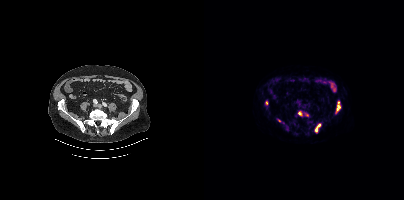
Left: CT. Right: PSMA PET, same axial level, 18F-PSMA tracer. Acquired on Siemens Biograph mCT Flow 20. Slice 145 of 454. PET matrix 200×200, 4.1 mm in-plane voxel size. Coordinates are pixels of the whole 404×200 image, on the PET (right) panel. PSMA-avid tumor lesion bounding boxes (x0, y0)-(x1, y1): (335, 101)-(340, 113) | (315, 124)-(320, 132). Small PSMA-avid foci (2 to 4 PET voxels across) near (center x, center y): (266, 102) | (299, 113) | (279, 120).